Paired axial CT (left) and PSMA PET (right), [18F]PSMA-1007 tracer. Slice position z = -378 mm. PET matrix 200×200, 4.1 mm in-plane voxel size.
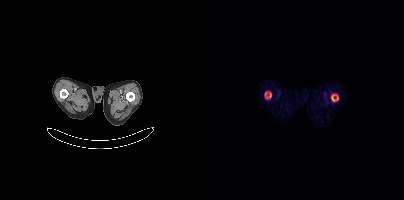
Coordinates are pixels of the whole 404×200 image, on the PET (right) panel. PSMA-avid tumor lesion bounding boxes:
| # | x0 | y0 | x1 | y1 |
|---|---|---|---|---|
| 1 | 331 | 94 | 338 | 101 |
| 2 | 265 | 92 | 271 | 98 |